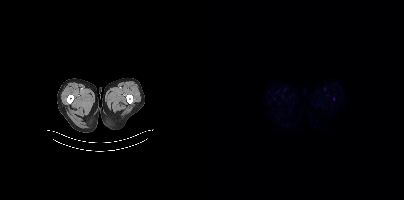
Negative for PSMA-avid disease on this slice.